modality: PSMA PET/CT | tracer: 68Ga | view: axial | PET matrix: 200×200
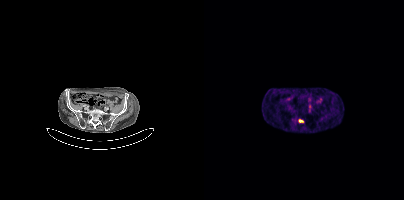
Coordinates are pixels of the whole 404×200 image, on the PET (right) panel. Small PSMA-avid foci (2 to 4 PET voxels across) near (center x, center y): (310, 106) | (300, 120).